Technique: Left: CT. Right: PSMA PET, same axial level, 68Ga tracer. slice 72 of 195.
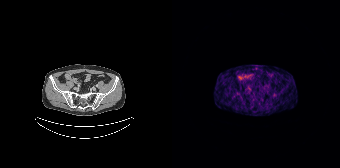
Findings: Only PSMA-avid lesion pieces thinner than 2 PET voxels on this slice (not listed).